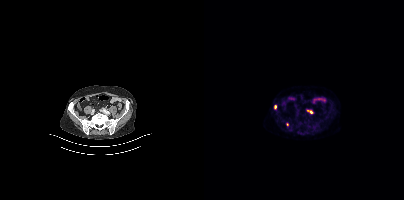
{"image_size":[404,200],"boxes_on":"pet_panel","coord_format":"x0,y0,x1,y1","lesion_bboxes":[[307,110,312,113]],"small_foci_centers":[[275,106],[287,124]],"modality":"PSMA PET/CT","view":"axial","tracer":"[18F]PSMA-1007"}